Technique: Left: CT. Right: PSMA PET, same axial level, [68Ga]Ga-PSMA-11 tracer.
Note: A region was redacted for de-identification by setting it to black.
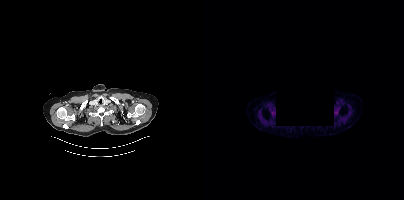
Findings: No PSMA-avid tumor lesions on this slice.